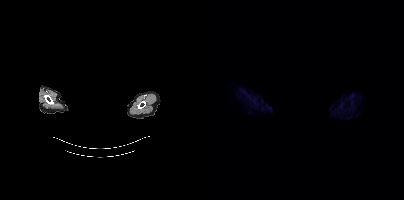
- Paired axial CT (left) and PSMA PET (right), 18F-PSMA tracer
- de-identified by setting a box covering the face to black before release
Findings: No PSMA-avid tumor lesions on this slice.